Technique: Left: CT. Right: PSMA PET, same axial level, [18F]PSMA-1007 tracer. acquired on Siemens Biograph mCT Flow 20. slice position z = -885 mm.
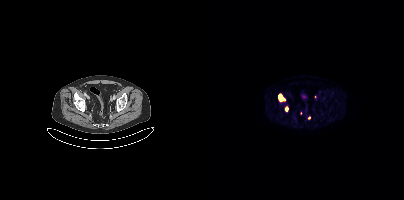
Findings: Coordinates are pixels of the whole 404×200 image, on the PET (right) panel. PSMA-avid tumor lesion bounding box (x0, y0)-(x1, y1): (279, 94)-(284, 100). Small PSMA-avid focus (2 to 4 PET voxels across) near (center x, center y): (286, 108).